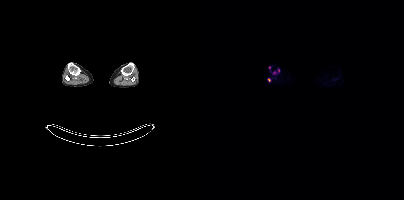
Paired axial CT (left) and PSMA PET (right), 18F tracer. Acquired on Siemens Biograph mCT Flow 20. Slice 252 of 963. PET matrix 200×200, 4.1 mm in-plane voxel size. Coordinates are pixels of the whole 404×200 image, on the PET (right) panel. Small PSMA-avid foci (2 to 4 PET voxels across) near (center x, center y): (269, 67); (278, 70); (268, 79).